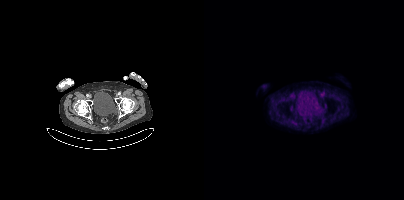
Left: CT. Right: PSMA PET, same axial level, [18F]PSMA-1007 tracer. Acquired on Siemens Biograph mCT Flow 20. Slice position z = -1527 mm. No PSMA-avid tumor lesions on this slice.